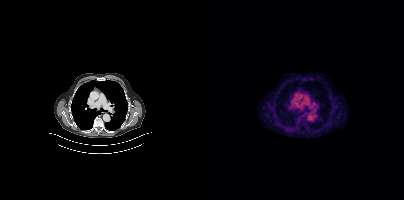
Findings: This slice has no annotated PSMA-avid lesion.
Technique: Two-panel axial: CT | PSMA PET, 18F-PSMA tracer. acquired on Siemens Biograph mCT Flow 20.